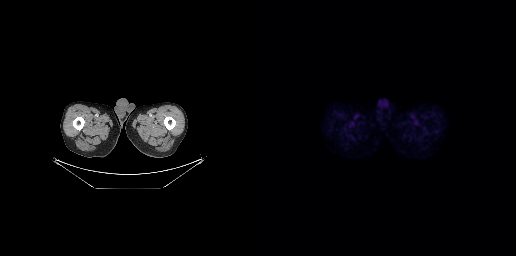
This slice has no annotated PSMA-avid lesion.